Two-panel axial: CT | PSMA PET, 18F-PSMA tracer. Slice 110 of 427. PET matrix 200×200, 4.1 mm in-plane voxel size.
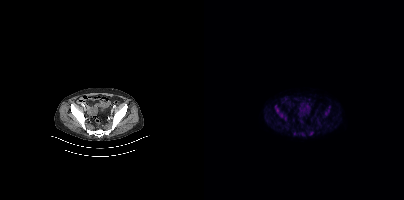
Coordinates are pixels of the whole 404×200 image, on the PET (right) panel. PSMA-avid tumor lesion bounding boxes:
| # | x0 | y0 | x1 | y1 |
|---|---|---|---|---|
| 1 | 275 | 106 | 286 | 120 |
| 2 | 325 | 109 | 329 | 115 |
Small PSMA-avid foci (2 to 4 PET voxels across) near (center x, center y): (311, 133); (303, 134); (294, 133).